- Two-panel axial: CT | PSMA PET, 18F tracer
- slice position z = -640 mm
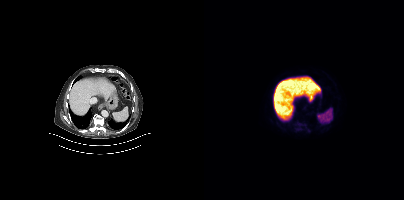
Findings: No PSMA-avid tumor lesions on this slice.